Technique: Two-panel axial: CT | PSMA PET, [68Ga]Ga-PSMA-11 tracer. slice 52 of 385.
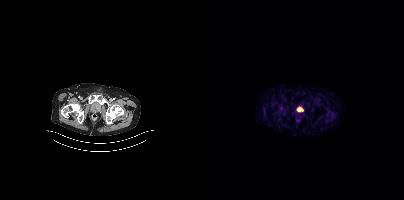
Findings: No PSMA-avid tumor lesions on this slice.